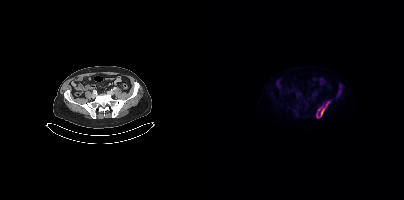
{"image_size":[404,200],"boxes_on":"pet_panel","coord_format":"x0,y0,x1,y1","lesion_bboxes":[[316,101,329,118],[337,88,341,96]],"modality":"PSMA PET/CT","view":"axial","tracer":"18F-PSMA"}